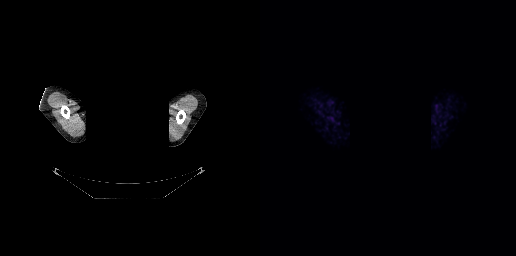
{"image_size":[516,256],"boxes_on":"pet_panel","coord_format":"x0,y0,x1,y1","psma_avid_lesions":false,"redaction":"privacy mask over head","modality":"PSMA PET/CT","view":"axial","tracer":"[68Ga]Ga-PSMA-11"}